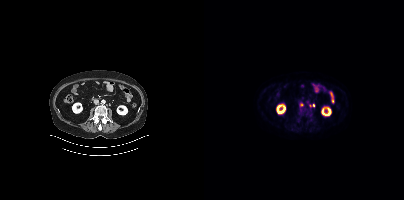
{"modality":"PSMA PET/CT","view":"axial","tracer":"18F","image_size":[404,200],"boxes_on":"pet_panel","coord_format":"x0,y0,x1,y1","partial":true,"lesion_bboxes":[],"small_foci_centers":[[313,105],[301,104]]}